Technique: Two-panel axial: CT | PSMA PET, 68Ga-PSMA tracer. slice position z = -1140 mm.
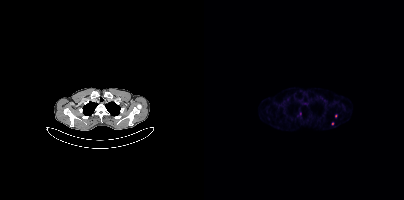
Findings: Coordinates are pixels of the whole 404×200 image, on the PET (right) panel. (showing 2 of 3 foci) Small PSMA-avid foci (2 to 4 PET voxels across) near (center x, center y): (335, 115); (332, 123).